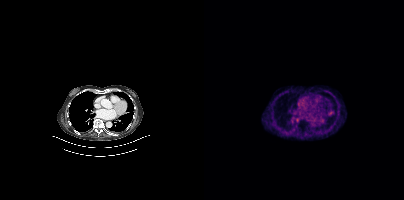
Left: CT. Right: PSMA PET, same axial level, [68Ga]Ga-PSMA-11 tracer. Slice position z = -654 mm. No tumor lesions annotated on this slice.